modality: PSMA PET/CT | tracer: [18F]PSMA-1007 | view: axial
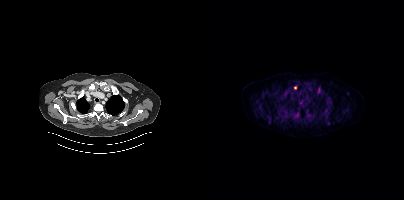
Coordinates are pixels of the whole 404×200 image, on the PET (right) panel. (showing 10 of 11 foci) PSMA-avid tumor lesion bounding boxes (x0,y0,x1,y1): [294,112,300,119]; [317,87,321,94]; [306,109,310,117]; [325,94,330,99]; [283,91,287,95]; [326,101,330,106]; [259,104,262,109]. Small PSMA-avid foci (2 to 4 PET voxels across) near (center x, center y): (269, 120); (295, 87); (304, 120).